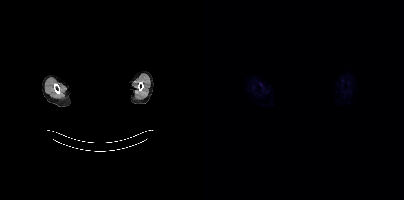
No PSMA-avid tumor lesions on this slice.
modality: PSMA PET/CT | tracer: 18F-PSMA | view: axial | redaction: privacy mask over head